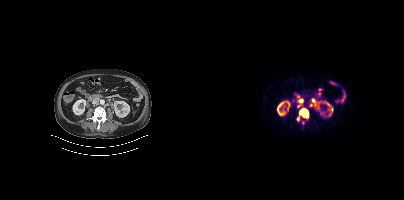
Coordinates are pixels of the whole 404×200 image, on the PET (right) panel. (showing 5 of 6 foci) PSMA-avid tumor lesion bounding boxes (x0, y0)-(x1, y1): (297, 108)-(308, 120); (299, 99)-(303, 102). Small PSMA-avid foci (2 to 4 PET voxels across) near (center x, center y): (298, 105); (313, 100); (311, 105). Two-panel axial: CT | PSMA PET, 18F-PSMA tracer. PET matrix 200×200, 4.1 mm in-plane voxel size.